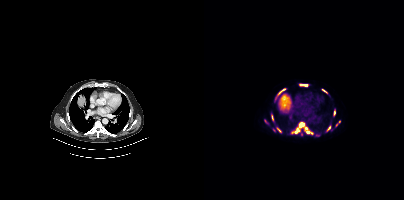
{"modality":"PSMA PET/CT","view":"axial","tracer":"[18F]PSMA-1007","image_size":[404,200],"boxes_on":"pet_panel","coord_format":"x0,y0,x1,y1","lesion_bboxes":[[292,122,312,134],[300,84,307,85],[327,126,330,130],[279,89,285,93],[334,111,335,115],[272,115,273,120]],"small_foci_centers":[[278,129],[339,121],[336,124]]}